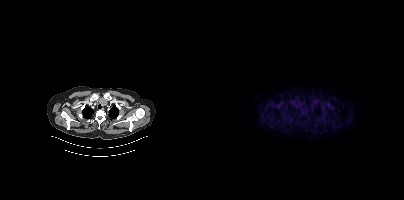
Negative for PSMA-avid disease on this slice.